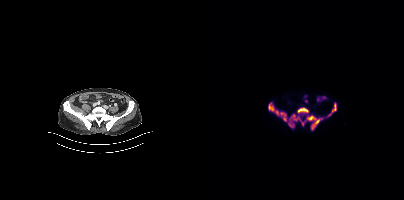
Two-panel axial: CT | PSMA PET, 18F tracer. Acquired on Siemens Biograph mCT Flow 20. PET matrix 200×200, 4.1 mm in-plane voxel size.
Coordinates are pixels of the whole 404×200 image, on the PET (right) panel. PSMA-avid tumor lesion bounding boxes:
| # | x0 | y0 | x1 | y1 |
|---|---|---|---|---|
| 1 | 288 | 114 | 322 | 130 |
| 2 | 268 | 103 | 286 | 121 |
| 3 | 297 | 107 | 308 | 113 |
| 4 | 328 | 103 | 336 | 116 |